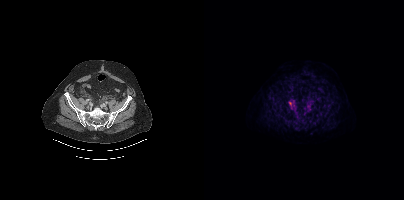
Technique: Two-panel axial: CT | PSMA PET, 18F tracer. slice 122 of 435. PET matrix 200×200, 4.1 mm in-plane voxel size.
Findings: Coordinates are pixels of the whole 404×200 image, on the PET (right) panel. PSMA-avid tumor lesion bounding boxes (x0, y0)-(x1, y1): (289, 100)-(294, 104) / (290, 106)-(294, 109).